- Left: CT. Right: PSMA PET, same axial level, 68Ga tracer
- acquired on GE Discovery 690
- slice 70 of 227
- PET matrix 256×256, 2.7 mm in-plane voxel size
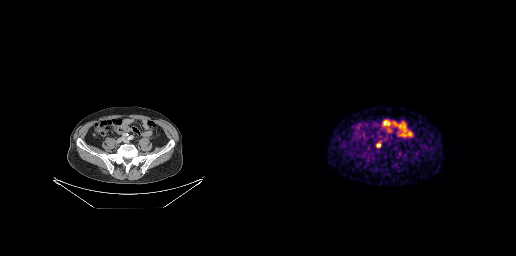
Findings: Coordinates are pixels of the whole 516×256 image, on the PET (right) panel. Small PSMA-avid foci (2 to 4 PET voxels across) near (center x, center y): (378, 145); (379, 141).